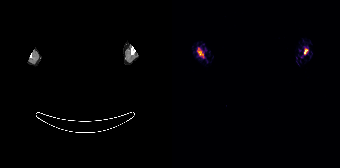
Findings: Coordinates are pixels of the whole 340×168 image, on the PET (right) panel. PSMA-avid tumor lesion bounding boxes (x1, y1, x2, y2): x1=197 y1=48 x2=203 y2=57; x1=304 y1=49 x2=307 y2=54.
Technique: Paired axial CT (left) and PSMA PET (right), 68Ga-PSMA tracer.
Note: Face de-identified by blanking a block of the head.